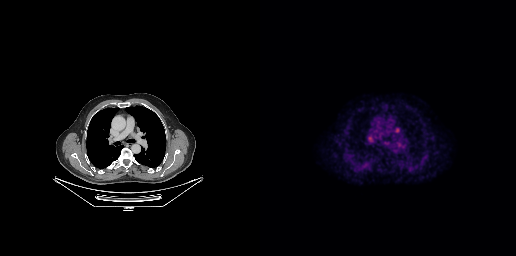
Coordinates are pixels of the whole 516×256 image, on the PET (right) panel. PSMA-avid tumor lesion bounding boxes (x0,y0,x1,y1): [367,136,374,142]; [394,127,400,133].
modality: PSMA PET/CT | tracer: [18F]PSMA-1007 | view: axial